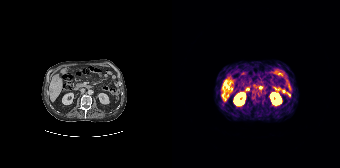
Coordinates are pixels of the whole 340×168 image, on the PET (right) panel. PSMA-avid tumor lesion bounding box (x1, y1, x2, y2): x1=223 y1=81 x2=230 y2=90. Small PSMA-avid focus (2 to 4 PET voxels across) near (center x, center y): (222, 96).
modality: PSMA PET/CT | tracer: 68Ga | view: axial